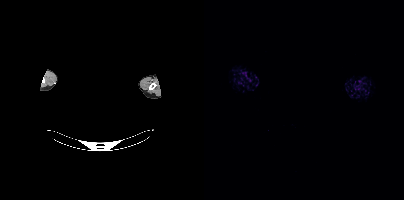
Paired axial CT (left) and PSMA PET (right), 18F tracer. Any black rectangle over the head is a privacy mask, not anatomy. This slice has no annotated PSMA-avid lesion.